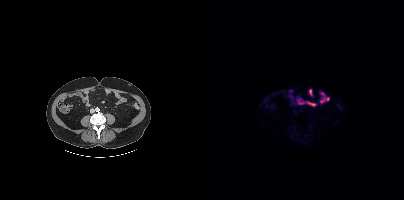
No PSMA-avid tumor lesions on this slice. Two-panel axial: CT | PSMA PET, 18F-PSMA tracer.